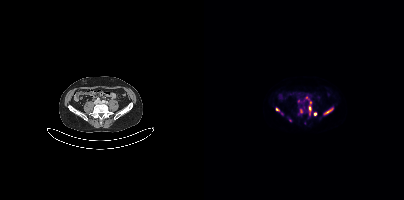
modality: PSMA PET/CT | tracer: 18F | view: axial
Coordinates are pixels of the whole 404×200 image, on the PET (right) panel. (showing 8 of 9 foci) PSMA-avid tumor lesion bounding boxes (x1, y1, x2, y2): x1=308 y1=101 x2=311 y2=115 / x1=324 y1=107 x2=333 y2=114. Small PSMA-avid foci (2 to 4 PET voxels across) near (center x, center y): (281, 113) / (277, 109) / (307, 97) / (301, 111) / (315, 113) / (298, 101).